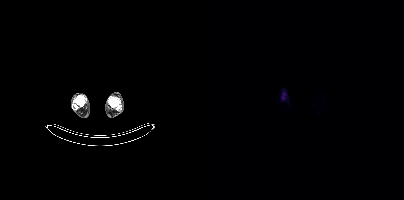
Left: CT. Right: PSMA PET, same axial level, [18F]PSMA-1007 tracer. Acquired on Siemens Biograph mCT Flow 20. Slice 79 of 963. PET matrix 200×200, 4.1 mm in-plane voxel size. No PSMA-avid tumor lesions on this slice.